- Two-panel axial: CT | PSMA PET, 18F tracer
- PET matrix 256×256, 2.7 mm in-plane voxel size
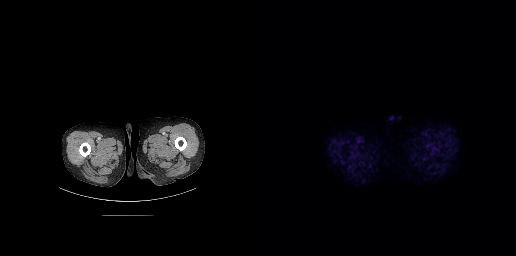
Findings: No tumor lesions annotated on this slice.